Technique: Left: CT. Right: PSMA PET, same axial level, 18F tracer. acquired on Siemens Biograph mCT Flow 20. PET matrix 200×200, 4.1 mm in-plane voxel size.
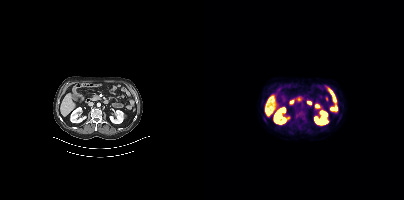
Findings: This slice has no annotated PSMA-avid lesion.